Paired axial CT (left) and PSMA PET (right), 18F tracer. Acquired on Siemens Biograph mCT Flow 20. Slice position z = -1588 mm.
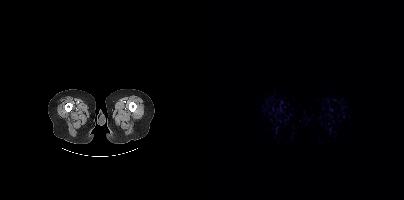
No PSMA-avid tumor lesions on this slice.